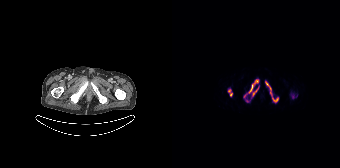
Coordinates are pixels of the whole 340×168 image, on the PET (right) panel. PSMA-avid tumor lesion bounding boxes (x1, y1, x2, y2): x1=243 y1=80 x2=259 y2=98; x1=266 y1=82 x2=278 y2=102; x1=228 y1=89 x2=232 y2=96; x1=290 y1=93 x2=297 y2=99. Small PSMA-avid focus (2 to 4 PET voxels across) near (center x, center y): (247, 101).